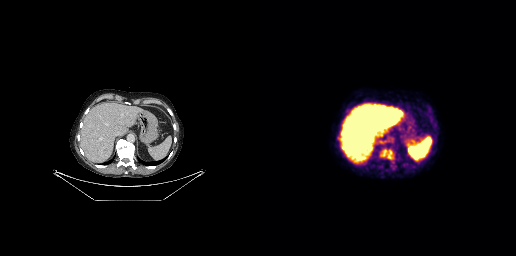
Findings: Coordinates are pixels of the whole 516×256 image, on the PET (right) panel. PSMA-avid tumor lesion bounding boxes (x1, y1, x2, y2): x1=388 y1=150 x2=391 y2=158; x1=382 y1=150 x2=386 y2=156.
Technique: Left: CT. Right: PSMA PET, same axial level, [18F]PSMA-1007 tracer. slice position z = -390 mm. PET matrix 256×256, 2.7 mm in-plane voxel size.